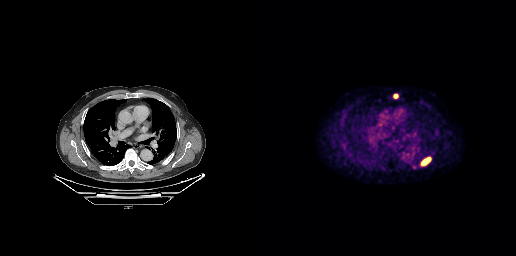
Two-panel axial: CT | PSMA PET, 18F tracer. Slice position z = -299 mm. PET matrix 256×256, 2.7 mm in-plane voxel size. Coordinates are pixels of the whole 516×256 image, on the PET (right) panel. PSMA-avid tumor lesion bounding boxes (x1, y1, x2, y2): x1=420 y1=156 x2=431 y2=166 | x1=393 y1=93 x2=398 y2=98.